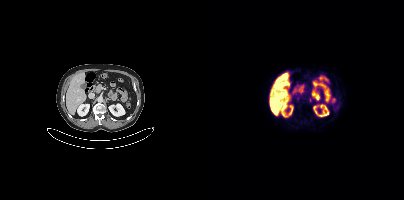
Coordinates are pixels of the whole 404×200 image, on the PET (right) panel. PSMA-avid tumor lesion bounding box (x1, y1, x2, y2): x1=309 y1=97 x2=313 y2=102. Small PSMA-avid focus (2 to 4 PET voxels across) near (center x, center y): (298, 98).